Two-panel axial: CT | PSMA PET, [18F]PSMA-1007 tracer.
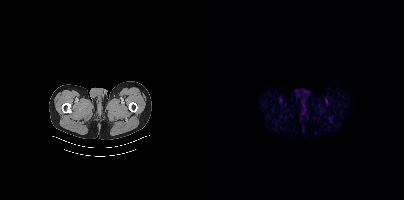
No PSMA-avid tumor lesions on this slice.